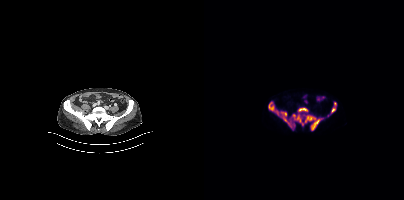
Two-panel axial: CT | PSMA PET, [18F]PSMA-1007 tracer. PET matrix 200×200, 4.1 mm in-plane voxel size.
Coordinates are pixels of the whole 404×200 image, on the PET (right) panel. PSMA-avid tumor lesion bounding boxes (partial; 1 more focus not listed):
| # | x0 | y0 | x1 | y1 |
|---|---|---|---|---|
| 1 | 292 | 114 | 322 | 130 |
| 2 | 280 | 111 | 294 | 127 |
| 3 | 268 | 102 | 279 | 115 |
| 4 | 298 | 107 | 308 | 112 |
| 5 | 331 | 102 | 336 | 113 |